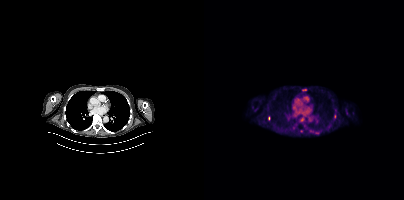
- Two-panel axial: CT | PSMA PET, 18F tracer
- acquired on Siemens Biograph mCT Flow 20
Findings: Coordinates are pixels of the whole 404×200 image, on the PET (right) panel. PSMA-avid tumor lesion bounding box (x0,y0,x1,y1): [268,116,270,120]. Small PSMA-avid focus (2 to 4 PET voxels across) near (center x, center y): (304, 89).